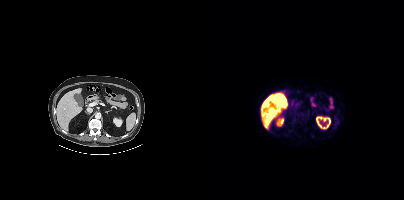
No PSMA-avid tumor lesions on this slice.